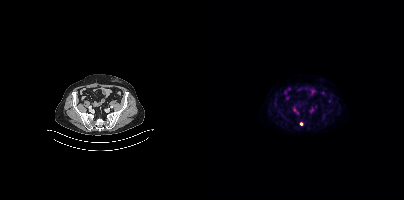
Coordinates are pixels of the whole 404×200 image, on the PET (right) panel. Small PSMA-avid focus (2 to 4 PET voxels across) near (center x, center y): (301, 124).